- Paired axial CT (left) and PSMA PET (right), 18F tracer
- PET matrix 168×168, 4.1 mm in-plane voxel size
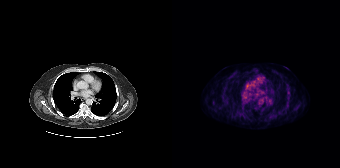
Findings: This slice has no annotated PSMA-avid lesion.